Paired axial CT (left) and PSMA PET (right), 18F tracer. Slice 38 of 405. PET matrix 200×200, 4.1 mm in-plane voxel size.
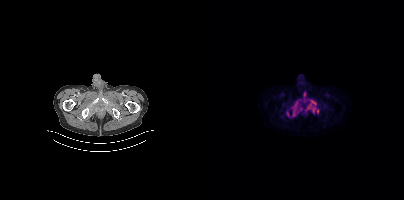
Coordinates are pixels of the whole 404×200 image, on the PET (right) panel. PSMA-avid tumor lesion bounding boxes (partial; 3 more foci not listed):
| # | x0 | y0 | x1 | y1 |
|---|---|---|---|---|
| 1 | 305 | 100 | 318 | 113 |
| 2 | 292 | 101 | 298 | 115 |
| 3 | 303 | 92 | 305 | 96 |
Small PSMA-avid foci (2 to 4 PET voxels across) near (center x, center y): (287, 113); (301, 109); (297, 112).